- Paired axial CT (left) and PSMA PET (right), 18F tracer
- PET matrix 200×200, 4.1 mm in-plane voxel size
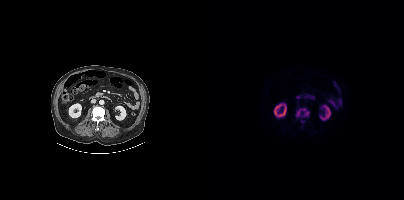
Findings: Coordinates are pixels of the whole 404×200 image, on the PET (right) panel. PSMA-avid tumor lesion bounding box (x1, y1, x2, y2): x1=296 y1=108 x2=309 y2=117. Small PSMA-avid focus (2 to 4 PET voxels across) near (center x, center y): (302, 121).